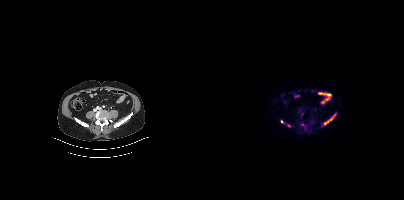
{"modality":"PSMA PET/CT","view":"axial","tracer":"18F","image_size":[404,200],"boxes_on":"pet_panel","coord_format":"x0,y0,x1,y1","partial":true,"lesion_bboxes":[[324,114,335,124]],"small_foci_centers":[[281,121]]}